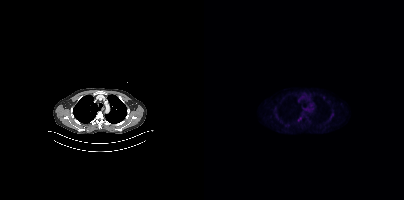
{"modality":"PSMA PET/CT","view":"axial","tracer":"18F","image_size":[404,200],"boxes_on":"pet_panel","coord_format":"x0,y0,x1,y1","lesion_bboxes":[[285,124,289,126]],"small_foci_centers":[[332,114]]}